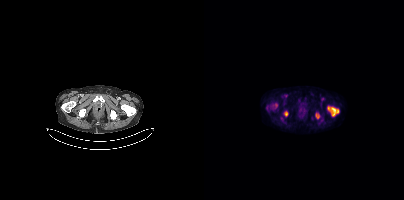
- Left: CT. Right: PSMA PET, same axial level, 18F tracer
- acquired on Siemens Biograph mCT Flow 20
- PET matrix 200×200, 4.1 mm in-plane voxel size
Findings: Coordinates are pixels of the whole 404×200 image, on the PET (right) panel. PSMA-avid tumor lesion bounding boxes (x0,y0,x1,y1): [328,106,338,116] [284,111,287,116] [316,114,319,118]. Small PSMA-avid focus (2 to 4 PET voxels across) near (center x, center y): (276, 105).